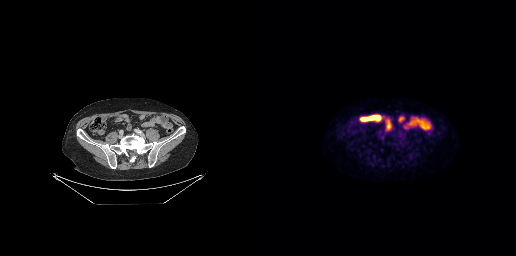
Findings: No tumor lesions annotated on this slice.
- Left: CT. Right: PSMA PET, same axial level, [18F]PSMA-1007 tracer
- slice position z = -580 mm
- PET matrix 256×256, 2.7 mm in-plane voxel size